Two-panel axial: CT | PSMA PET, [68Ga]Ga-PSMA-11 tracer. Slice 158 of 452. PET matrix 200×200, 4.1 mm in-plane voxel size.
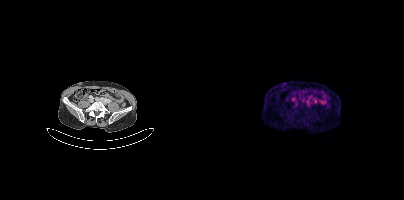
Negative for PSMA-avid disease on this slice.